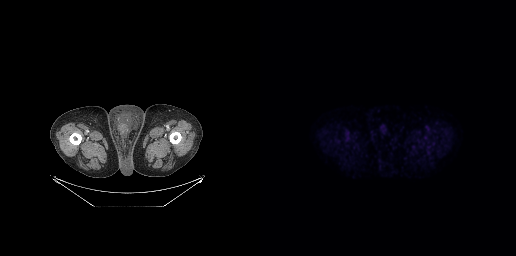
Technique: Paired axial CT (left) and PSMA PET (right), [18F]PSMA-1007 tracer. slice 67 of 299. PET matrix 256×256, 2.7 mm in-plane voxel size.
Findings: No tumor lesions annotated on this slice.